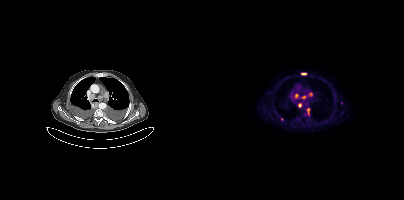
- Two-panel axial: CT | PSMA PET, 18F tracer
- acquired on Siemens Biograph mCT Flow 20
- slice 274 of 381
- PET matrix 200×200, 4.1 mm in-plane voxel size
Findings: Coordinates are pixels of the whole 404×200 image, on the PET (right) panel. (showing 7 of 8 foci) PSMA-avid tumor lesion bounding boxes (x0,y0,x1,y1): [301,73,306,75], [298,103,301,107], [307,109,309,113]. Small PSMA-avid foci (2 to 4 PET voxels across) near (center x, center y): (296, 95), (303, 97), (311, 94), (341, 102).